Privacy masking over the head, with the pixels inside a rectangle set to black. Paired axial CT (left) and PSMA PET (right), [18F]PSMA-1007 tracer. Acquired on Siemens Biograph mCT Flow 20. Slice 410 of 444. PET matrix 200×200, 4.1 mm in-plane voxel size.
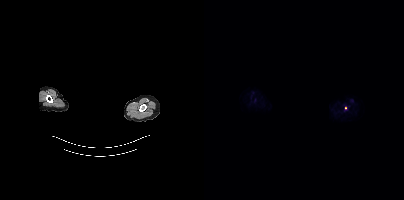
Coordinates are pixels of the whole 404×200 image, on the PET (right) panel. Small PSMA-avid focus (2 to 4 PET voxels across) near (center x, center y): (345, 107).